- Left: CT. Right: PSMA PET, same axial level, 18F-PSMA tracer
- PET matrix 200×200, 4.1 mm in-plane voxel size
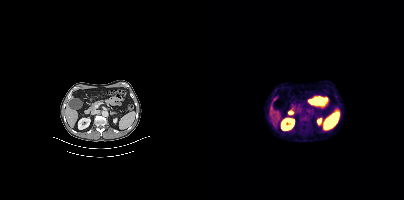
Findings: Coordinates are pixels of the whole 404×200 image, on the PET (right) panel. (showing 1 of 3 foci) PSMA-avid tumor lesion bounding box (x0, y0)-(x1, y1): (300, 115)-(309, 124).